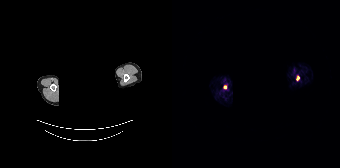
Coordinates are pixels of the whole 340×168 image, on the PET (right) panel. PSMA-avid tumor lesion bounding box (x0,y0,x1,y1): [296,76,299,80].
redaction: face masked with black rectangle | modality: PSMA PET/CT | tracer: 68Ga-PSMA | view: axial